modality: PSMA PET/CT | tracer: 18F | view: axial | PET matrix: 200×200
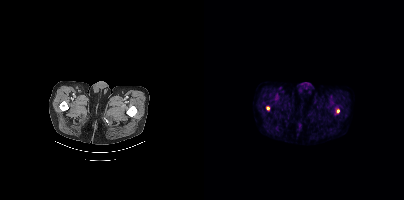
Coordinates are pixels of the whole 404×200 image, on the PET (right) panel. Small PSMA-avid foci (2 to 4 PET voxels across) near (center x, center y): (338, 110), (268, 108).